Technique: Paired axial CT (left) and PSMA PET (right), 18F tracer.
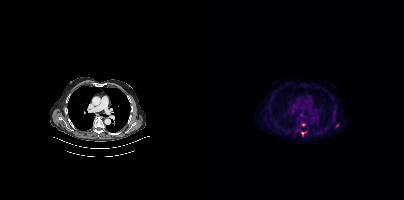
Findings: Coordinates are pixels of the whole 404×200 image, on the PET (right) panel. Small PSMA-avid foci (2 to 4 PET voxels across) near (center x, center y): (302, 133), (303, 124).